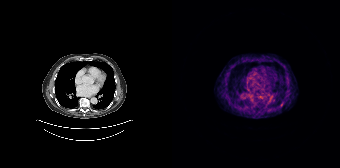
Coordinates are pixels of the whole 340×168 image, on the PET (right) panel. PSMA-avid tumor lesion bounding box (x0, y0)-(x1, y1): (280, 102)-(283, 106). Small PSMA-avid focus (2 to 4 PET voxels across) near (center x, center y): (261, 97).